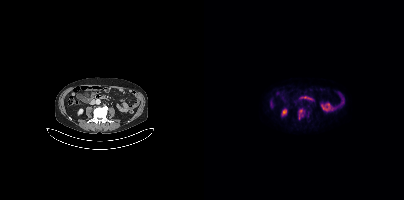
{"modality":"PSMA PET/CT","view":"axial","tracer":"18F","image_size":[404,200],"boxes_on":"pet_panel","coord_format":"x0,y0,x1,y1","lesion_bboxes":[[298,108,304,119]]}